Technique: Two-panel axial: CT | PSMA PET, 18F tracer. slice position z = -412 mm.
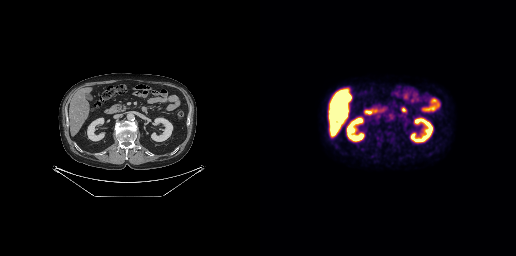
Findings: Negative for PSMA-avid disease on this slice.